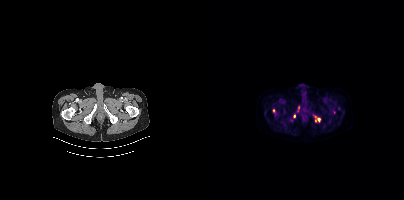
Coordinates are pixels of the whole 404×200 image, on the PET (right) panel. (showing 4 of 5 foci) PSMA-avid tumor lesion bounding boxes (x0,y0,x1,y1): [313,115,320,122], [297,106,299,111]. Small PSMA-avid foci (2 to 4 PET voxels across) near (center x, center y): (273, 110), (294, 116).